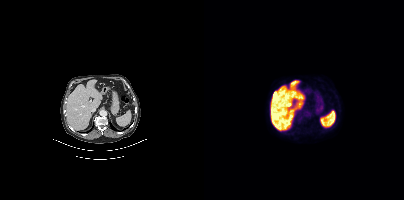
{"modality":"PSMA PET/CT","view":"axial","tracer":"[18F]PSMA-1007","image_size":[404,200],"boxes_on":"pet_panel","coord_format":"x0,y0,x1,y1","psma_avid_lesions":false}